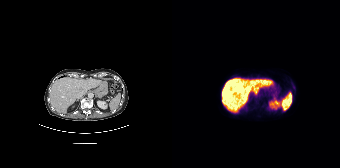
modality: PSMA PET/CT | tracer: 18F-PSMA | view: axial | PET matrix: 168×168
This slice has no annotated PSMA-avid lesion.